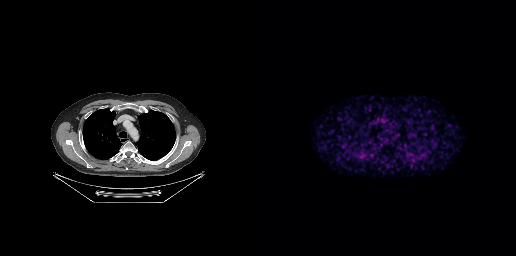
{"modality":"PSMA PET/CT","view":"axial","tracer":"68Ga","image_size":[516,256],"boxes_on":"pet_panel","coord_format":"x0,y0,x1,y1","psma_avid_lesions":false}